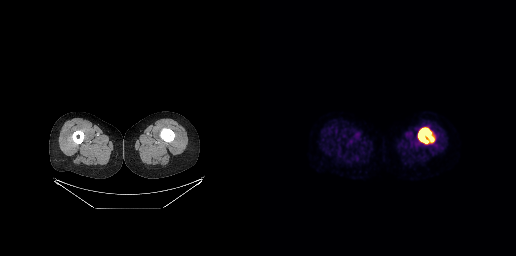
{"image_size":[516,256],"boxes_on":"pet_panel","coord_format":"x0,y0,x1,y1","lesion_bboxes":[[418,128,433,143]],"modality":"PSMA PET/CT","view":"axial","tracer":"18F"}